modality: PSMA PET/CT | tracer: 18F-PSMA | view: axial | PET matrix: 200×200
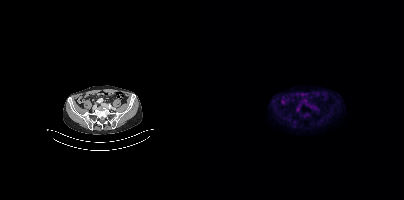
Coordinates are pixels of the whole 404×200 image, on the PET (right) panel. Small PSMA-avid focus (2 to 4 PET voxels across) near (center x, center y): (294, 125).